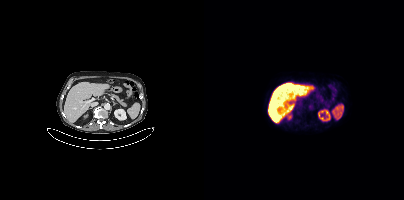
No PSMA-avid tumor lesions on this slice.